Paired axial CT (left) and PSMA PET (right), 18F-PSMA tracer. Acquired on Siemens Biograph mCT Flow 20.
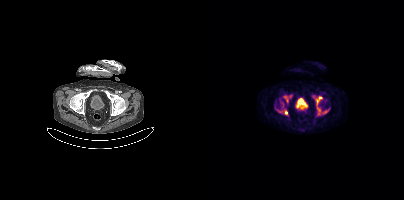
Coordinates are pixels of the whole 404×200 image, on the PET (right) panel. PSMA-avid tumor lesion bounding boxes:
| # | x0 | y0 | x1 | y1 |
|---|---|---|---|---|
| 1 | 283 | 94 | 292 | 103 |
| 2 | 315 | 96 | 322 | 111 |
| 3 | 284 | 110 | 287 | 114 |
Small PSMA-avid foci (2 to 4 PET voxels across) near (center x, center y): (325, 112); (280, 111); (318, 113).